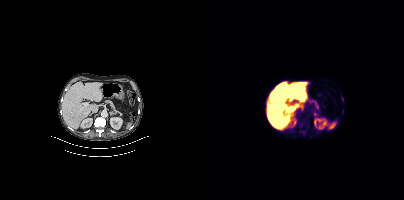
{"image_size":[404,200],"boxes_on":"pet_panel","coord_format":"x0,y0,x1,y1","partial":true,"lesion_bboxes":[[341,96,343,102]],"modality":"PSMA PET/CT","view":"axial","tracer":"18F-PSMA"}